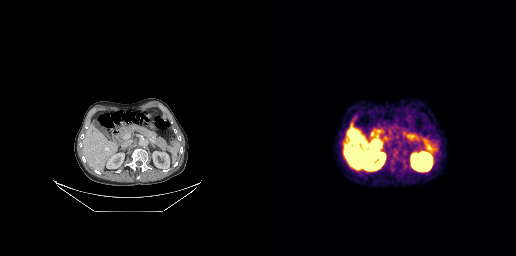
No tumor lesions annotated on this slice.